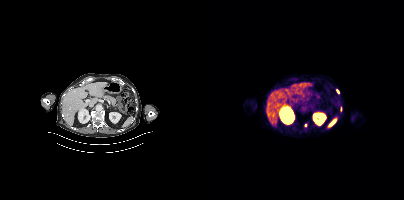
Coordinates are pixels of the whole 404×200 image, on the PET (right) panel. (showing 2 of 3 foci) PSMA-avid tumor lesion bounding box (x1, y1, x2, y2): x1=337 y1=89 x2=339 y2=93. Small PSMA-avid focus (2 to 4 PET voxels across) near (center x, center y): (305, 125). Paired axial CT (left) and PSMA PET (right), [18F]PSMA-1007 tracer. Slice 224 of 427.